Two-panel axial: CT | PSMA PET, [18F]PSMA-1007 tracer. Slice position z = -216 mm. PET matrix 200×200, 4.1 mm in-plane voxel size.
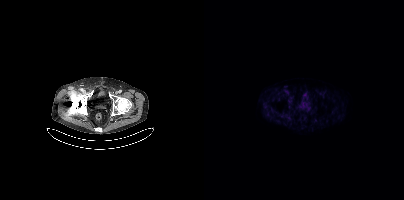
No PSMA-avid tumor lesions on this slice.